Left: CT. Right: PSMA PET, same axial level, 68Ga-PSMA tracer. Acquired on GE Discovery 690.
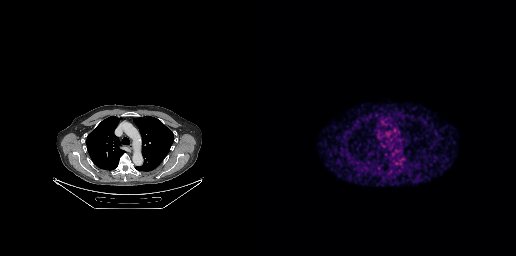
No tumor lesions annotated on this slice.